modality: PSMA PET/CT | tracer: 18F-PSMA | view: axial
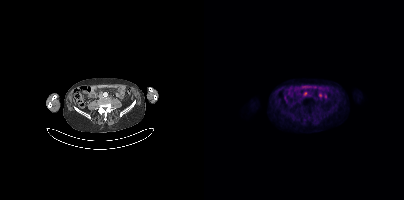
Coordinates are pixels of the whole 404×200 image, on the PET (right) panel. PSMA-avid tumor lesion bounding box (x0, y0)-(x1, y1): (303, 92)-(307, 95).